modality: PSMA PET/CT | tracer: [68Ga]Ga-PSMA-11 | view: axial
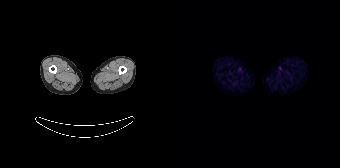
This slice has no annotated PSMA-avid lesion.